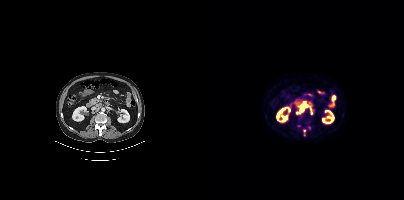
Coordinates are pixels of the whole 404×200 image, on the PET (right) panel. (showing 1 of 2 foci) PSMA-avid tumor lesion bounding box (x1, y1, x2, y2): x1=296 y1=102 x2=312 y2=114. Paired axial CT (left) and PSMA PET (right), [18F]PSMA-1007 tracer. Acquired on Siemens Biograph mCT Flow 20. Slice 191 of 417. PET matrix 200×200, 4.1 mm in-plane voxel size.